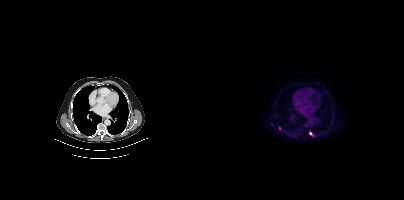
Technique: Paired axial CT (left) and PSMA PET (right), 18F-PSMA tracer. PET matrix 200×200, 4.1 mm in-plane voxel size.
Findings: Coordinates are pixels of the whole 404×200 image, on the PET (right) panel. PSMA-avid tumor lesion bounding box (x0, y0)-(x1, y1): (309, 132)-(313, 135). Small PSMA-avid focus (2 to 4 PET voxels across) near (center x, center y): (279, 128).